modality: PSMA PET/CT | tracer: 18F-PSMA | view: axial
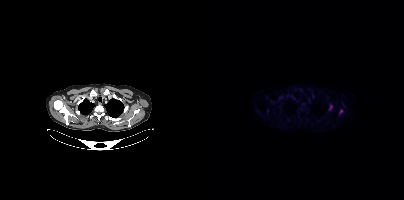
Coordinates are pixels of the whole 404×200 image, on the PET (right) panel. PSMA-avid tumor lesion bounding boxes (x1, y1, x2, y2): x1=329 y1=104 x2=332 y2=109 / x1=267 y1=109 x2=268 y2=113. Small PSMA-avid focus (2 to 4 PET voxels across) near (center x, center y): (341, 111).